Two-panel axial: CT | PSMA PET, [18F]PSMA-1007 tracer. Acquired on Siemens Biograph mCT Flow 20.
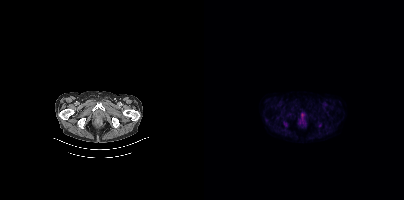
This slice has no annotated PSMA-avid lesion.